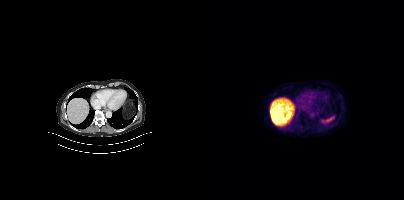
Left: CT. Right: PSMA PET, same axial level, [18F]PSMA-1007 tracer. PET matrix 200×200, 4.1 mm in-plane voxel size. Negative for PSMA-avid disease on this slice.